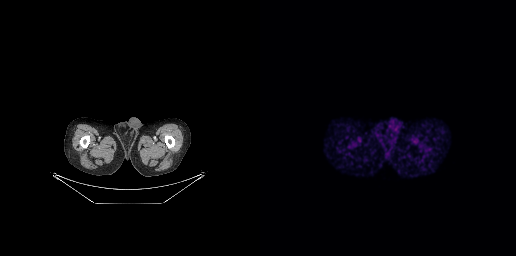
No tumor lesions annotated on this slice.
modality: PSMA PET/CT | tracer: [68Ga]Ga-PSMA-11 | view: axial